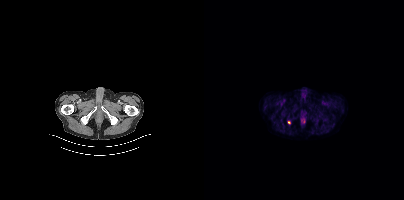
Coordinates are pixels of the whole 404×200 image, on the PET (right) panel. Small PSMA-avid focus (2 to 4 PET voxels across) near (center x, center y): (289, 122).